Two-panel axial: CT | PSMA PET, [18F]PSMA-1007 tracer. Acquired on Siemens Biograph mCT Flow 20. Slice position z = 110 mm.
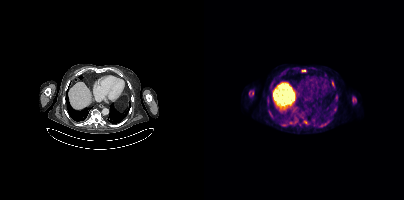
Coordinates are pixels of the whole 404×200 image, on the PET (right) panel. PSMA-avid tumor lesion bounding boxes (partial; 1 more focus not listed):
| # | x0 | y0 | x1 | y1 |
|---|---|---|---|---|
| 1 | 249 | 91 | 253 | 95 |
| 2 | 352 | 97 | 356 | 102 |
Small PSMA-avid foci (2 to 4 PET voxels across) near (center x, center y): (303, 70); (332, 82).